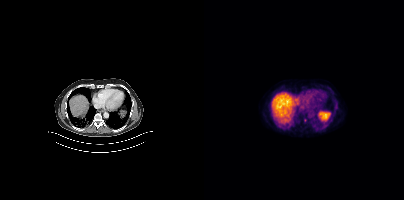
modality: PSMA PET/CT | tracer: 18F-PSMA | view: axial | PET matrix: 200×200
Coordinates are pixels of the whole 404×200 image, on the PET (right) panel. (showing 1 of 2 foci) Small PSMA-avid focus (2 to 4 PET voxels across) near (center x, center y): (305, 120).